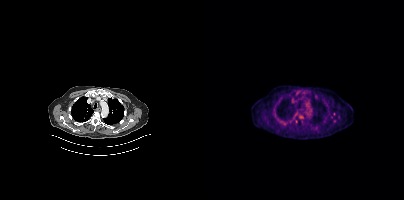
Findings: Coordinates are pixels of the whole 404×200 image, on the PET (right) panel. (showing 1 of 2 foci) Small PSMA-avid focus (2 to 4 PET voxels across) near (center x, center y): (300, 117).
- Two-panel axial: CT | PSMA PET, 18F tracer
- acquired on Siemens Biograph mCT Flow 20